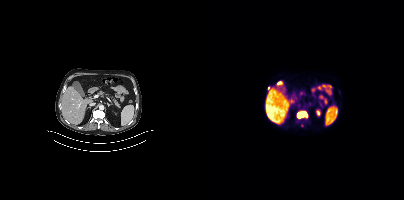
Coordinates are pixels of the whole 404×200 image, on the PET (right) panel. (showing 2 of 3 foci) PSMA-avid tumor lesion bounding box (x0, y0)-(x1, y1): (296, 110)-(308, 118). Small PSMA-avid focus (2 to 4 PET voxels across) near (center x, center y): (269, 87).
modality: PSMA PET/CT | tracer: 18F | view: axial | PET matrix: 200×200